Left: CT. Right: PSMA PET, same axial level, [18F]PSMA-1007 tracer. Slice position z = -1277 mm.
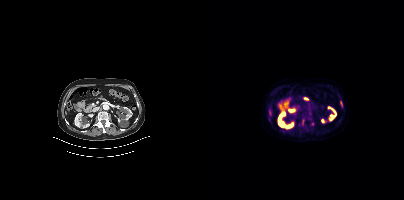
Coordinates are pixels of the whole 404×200 image, on the PET (right) panel. (showing 2 of 4 foci) PSMA-avid tumor lesion bounding box (x0, y0)-(x1, y1): (340, 102)-(342, 107). Small PSMA-avid focus (2 to 4 PET voxels across) near (center x, center y): (313, 124).